Two-panel axial: CT | PSMA PET, 18F tracer. Slice position z = -308 mm. PET matrix 200×200, 4.1 mm in-plane voxel size.
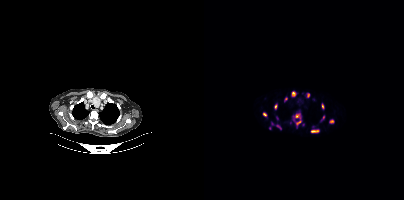
Coordinates are pixels of the whole 404×200 image, on the PET (right) panel. (showing 13 of 15 foci) PSMA-avid tumor lesion bounding boxes (x1, y1, x2, y2): x1=293 y1=113 x2=301 y2=125 | x1=311 y1=129 x2=318 y2=132 | x1=292 y1=91 x2=295 y2=96 | x1=329 y1=119 x2=334 y2=123 | x1=321 y1=103 x2=324 y2=109 | x1=274 y1=104 x2=277 y2=109 | x1=263 y1=112 x2=266 y2=116 | x1=284 y1=97 x2=287 y2=101 | x1=321 y1=116 x2=324 y2=120 | x1=307 y1=93 x2=309 y2=97. Small PSMA-avid foci (2 to 4 PET voxels across) near (center x, center y): (279, 127) | (269, 128) | (272, 123).